- Two-panel axial: CT | PSMA PET, [68Ga]Ga-PSMA-11 tracer
- PET matrix 168×168, 4.1 mm in-plane voxel size
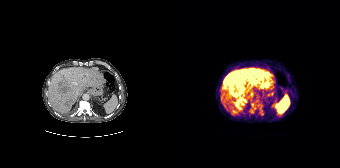
Findings: Coordinates are pixels of the whole 340×168 image, on the PET (right) panel. PSMA-avid tumor lesion bounding boxes (x1, y1, x2, y2): x1=224 y1=69 x2=267 y2=93 / x1=260 y1=82 x2=270 y2=88. Small PSMA-avid focus (2 to 4 PET voxels across) near (center x, center y): (226, 86).